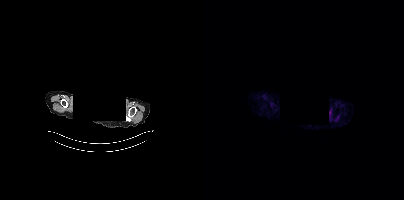
Technique: Two-panel axial: CT | PSMA PET, 68Ga tracer. acquired on Siemens Biograph mCT Flow 20. slice position z = -932 mm.
Note: Face de-identified by blanking a block of the head.
Findings: No tumor lesions annotated on this slice.